Two-panel axial: CT | PSMA PET, [18F]PSMA-1007 tracer. Acquired on Siemens Biograph mCT Flow 20. PET matrix 200×200, 4.1 mm in-plane voxel size.
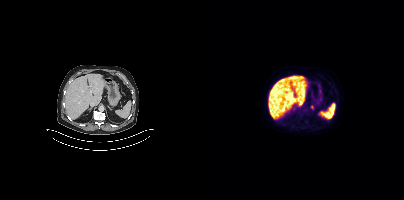
Coordinates are pixels of the whole 404×200 image, on the PET (right) panel. Small PSMA-avid focus (2 to 4 PET voxels across) near (center x, center y): (312, 107).